- Left: CT. Right: PSMA PET, same axial level, 68Ga tracer
- acquired on Siemens Biograph 64-4R TruePoint
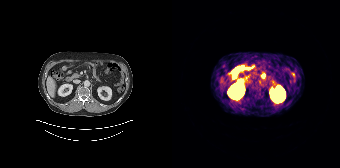
Findings: No PSMA-avid tumor lesions on this slice.